Two-panel axial: CT | PSMA PET, 18F-PSMA tracer. Acquired on Siemens Biograph mCT Flow 20.
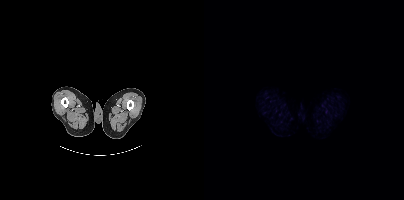
No PSMA-avid tumor lesions on this slice.